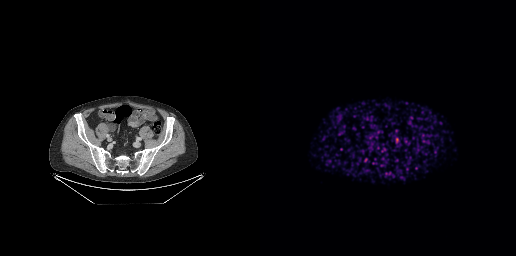
{"modality":"PSMA PET/CT","view":"axial","tracer":"[68Ga]Ga-PSMA-11","image_size":[516,256],"boxes_on":"pet_panel","coord_format":"x0,y0,x1,y1","psma_avid_lesions":false}